Left: CT. Right: PSMA PET, same axial level, [18F]PSMA-1007 tracer. Acquired on GE Discovery 690. PET matrix 256×256, 2.7 mm in-plane voxel size.
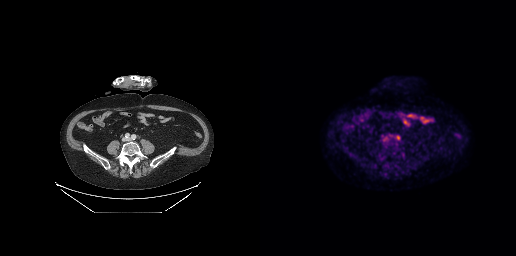
Coordinates are pixels of the whole 516×256 image, on the PET (right) panel. Small PSMA-avid focus (2 to 4 PET voxels across) near (center x, center y): (397, 137).